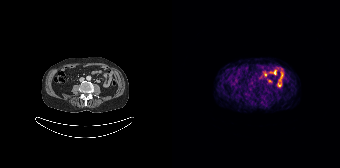
Paired axial CT (left) and PSMA PET (right), 68Ga-PSMA tracer. Slice 92 of 195. PET matrix 168×168, 4.1 mm in-plane voxel size. Negative for PSMA-avid disease on this slice.